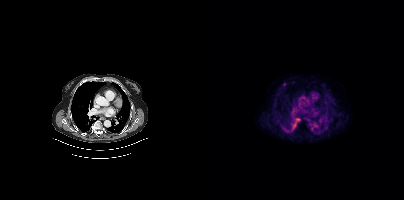
{"image_size":[404,200],"boxes_on":"pet_panel","coord_format":"x0,y0,x1,y1","lesion_bboxes":[],"small_foci_centers":[[284,84]],"modality":"PSMA PET/CT","view":"axial","tracer":"18F-PSMA"}